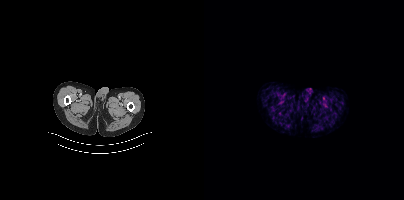
modality: PSMA PET/CT | tracer: [18F]PSMA-1007 | view: axial
This slice has no annotated PSMA-avid lesion.